modality: PSMA PET/CT | tracer: [18F]PSMA-1007 | view: axial
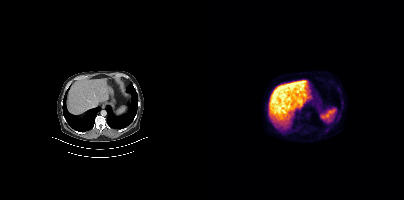
No PSMA-avid tumor lesions on this slice.